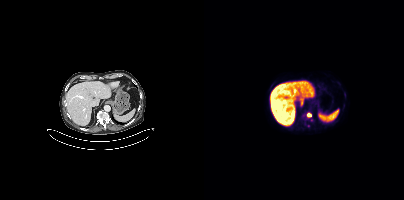
Findings: Coordinates are pixels of the whole 404×200 image, on the PET (right) panel. PSMA-avid tumor lesion bounding box (x0,y0,x1,y1): [302,113,311,117]. Small PSMA-avid foci (2 to 4 PET voxels across) near (center x, center y): (311, 119), (271, 85).
- Two-panel axial: CT | PSMA PET, [18F]PSMA-1007 tracer
- PET matrix 200×200, 4.1 mm in-plane voxel size